Two-panel axial: CT | PSMA PET, [18F]PSMA-1007 tracer. Slice position z = -519 mm.
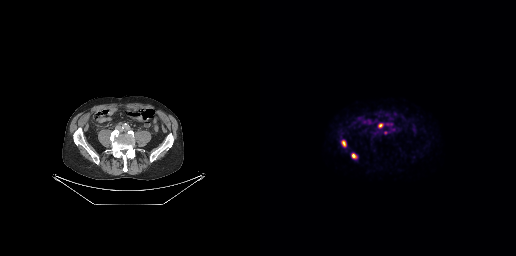
Coordinates are pixels of the whole 516×256 image, on the PET (right) panel. (showing 4 of 6 foci) PSMA-avid tumor lesion bounding boxes (x1, y1, x2, y2): x1=341 y1=140 x2=346 y2=146 / x1=351 y1=153 x2=357 y2=158 / x1=378 y1=123 x2=383 y2=128. Small PSMA-avid focus (2 to 4 PET voxels across) near (center x, center y): (385, 132).